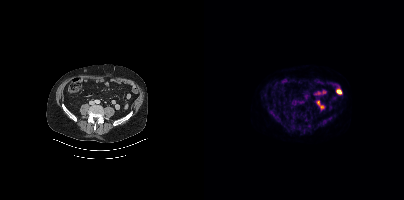
This slice has no annotated PSMA-avid lesion.
modality: PSMA PET/CT | tracer: [18F]PSMA-1007 | view: axial | PET matrix: 200×200